Left: CT. Right: PSMA PET, same axial level, 18F tracer. Slice 94 of 354.
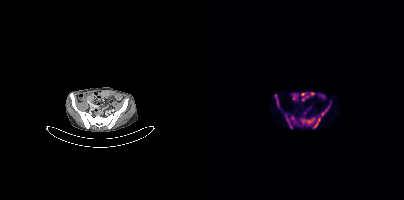
Coordinates are pixels of the whole 404×200 image, on the PET (right) panel. PSMA-avid tumor lesion bounding boxes:
| # | x0 | y0 | x1 | y1 |
|---|---|---|---|---|
| 1 | 300 | 117 | 315 | 124 |
| 2 | 285 | 115 | 296 | 128 |
| 3 | 322 | 101 | 331 | 114 |
| 4 | 313 | 117 | 320 | 128 |
| 5 | 275 | 94 | 278 | 106 |